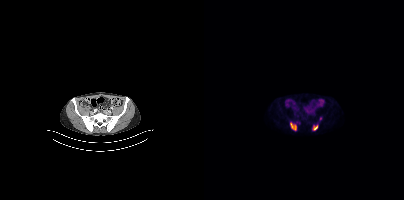
Technique: Left: CT. Right: PSMA PET, same axial level, [18F]PSMA-1007 tracer. acquired on Siemens Biograph mCT Flow 20. slice 96 of 377. PET matrix 200×200, 4.1 mm in-plane voxel size.
Findings: Coordinates are pixels of the whole 404×200 image, on the PET (right) panel. PSMA-avid tumor lesion bounding boxes (x1, y1, x2, y2): x1=290 y1=122 x2=296 y2=129; x1=313 y1=125 x2=317 y2=130.